Left: CT. Right: PSMA PET, same axial level, 18F tracer. Slice 51 of 435.
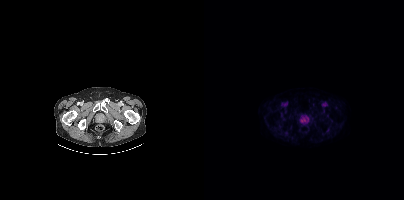
No PSMA-avid tumor lesions on this slice.